- Two-panel axial: CT | PSMA PET, 68Ga-PSMA tracer
- acquired on Siemens Biograph 64-4R TruePoint
- slice 70 of 195
- PET matrix 168×168, 4.1 mm in-plane voxel size
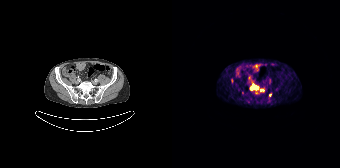
Findings: Coordinates are pixels of the whole 340×168 image, on the PET (right) panel. (showing 3 of 4 foci) PSMA-avid tumor lesion bounding boxes (x0, y0)-(x1, y1): (250, 85)-(258, 89) / (231, 79)-(233, 83). Small PSMA-avid focus (2 to 4 PET voxels across) near (center x, center y): (269, 94).